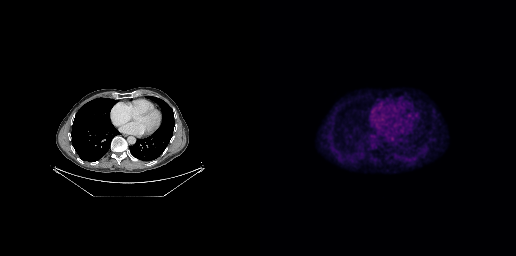
modality: PSMA PET/CT | tracer: 18F | view: axial
No PSMA-avid tumor lesions on this slice.